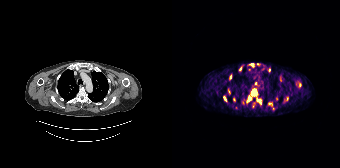
{"modality":"PSMA PET/CT","view":"axial","tracer":"[68Ga]Ga-PSMA-11","image_size":[340,168],"boxes_on":"pet_panel","coord_format":"x0,y0,x1,y1","partial":true,"lesion_bboxes":[[251,89,256,95],[247,96,251,102],[257,99,261,103],[224,96,226,100],[229,75,231,79]],"small_foci_centers":[[269,69],[251,64],[229,92],[276,98],[234,99],[240,69],[255,83],[270,103],[273,108]]}